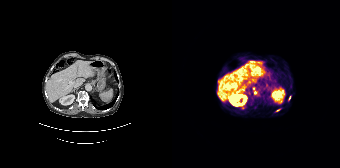
Two-panel axial: CT | PSMA PET, [68Ga]Ga-PSMA-11 tracer. Acquired on Siemens Biograph 64-4R TruePoint. PET matrix 168×168, 4.1 mm in-plane voxel size.
Coordinates are pixels of the whole 340×168 image, on the PET (right) panel. PSMA-avid tumor lesion bounding boxes:
| # | x0 | y0 | x1 | y1 |
|---|---|---|---|---|
| 1 | 252 | 87 | 257 | 94 |
| 2 | 276 | 109 | 280 | 111 |
Small PSMA-avid foci (2 to 4 PET voxels across) near (center x, center y): (242, 108); (289, 97).